Technique: Paired axial CT (left) and PSMA PET (right), 18F-PSMA tracer. slice position z = -812 mm.
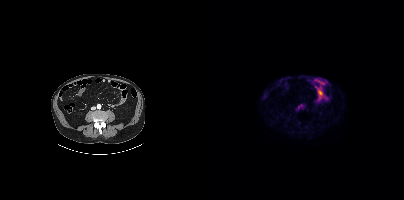
Findings: This slice has no annotated PSMA-avid lesion.